- Paired axial CT (left) and PSMA PET (right), 18F tracer
- acquired on Siemens Biograph mCT Flow 20
- slice position z = -438 mm
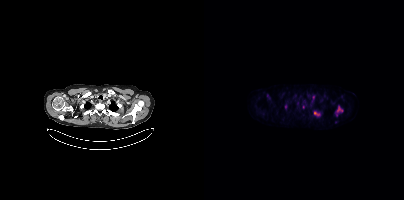
Findings: Coordinates are pixels of the whole 404×200 image, on the PET (right) panel. (showing 3 of 5 foci) PSMA-avid tumor lesion bounding boxes (x1, y1, x2, y2): x1=336 y1=106 x2=342 y2=115 / x1=314 y1=111 x2=320 y2=116. Small PSMA-avid focus (2 to 4 PET voxels across) near (center x, center y): (285, 106).